modality: PSMA PET/CT | tracer: [18F]PSMA-1007 | view: axial
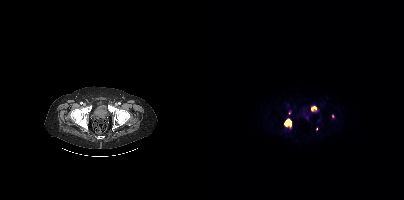
Coordinates are pixels of the whole 404×200 image, on the PET (right) panel. PSMA-avid tumor lesion bounding boxes (x1, y1, x2, y2): x1=284 y1=119 x2=291 y2=126; x1=311 y1=106 x2=316 y2=111. Small PSMA-avid foci (2 to 4 PET voxels across) near (center x, center y): (332, 116); (316, 128).